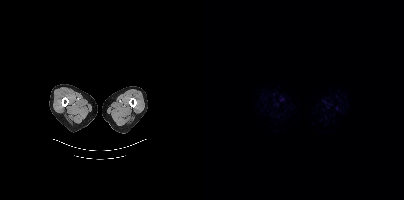
{"modality":"PSMA PET/CT","view":"axial","tracer":"18F","image_size":[404,200],"boxes_on":"pet_panel","coord_format":"x0,y0,x1,y1","psma_avid_lesions":false}